Left: CT. Right: PSMA PET, same axial level, [18F]PSMA-1007 tracer. PET matrix 168×168, 4.1 mm in-plane voxel size.
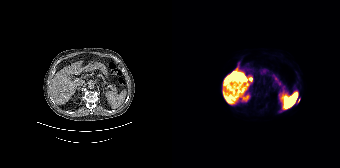
Coordinates are pixels of the whole 340×168 image, on the PET (right) panel. Small PSMA-avid focus (2 to 4 PET voxels across) near (center x, center y): (298, 100).